Privacy masking over the head, with the pixels inside a rectangle set to black. Left: CT. Right: PSMA PET, same axial level, [18F]PSMA-1007 tracer. Slice position z = -156 mm. PET matrix 200×200, 4.1 mm in-plane voxel size.
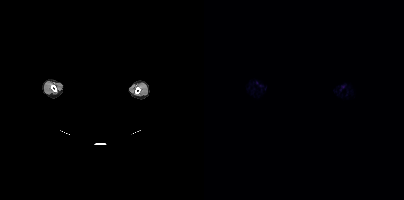
This slice has no annotated PSMA-avid lesion.